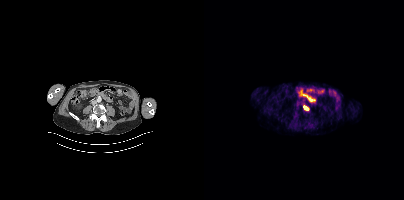
Coordinates are pixels of the whole 404×200 image, on the PET (right) panel. PSMA-avid tumor lesion bounding box (x0,y0,x1,y1): [303,106,308,110].